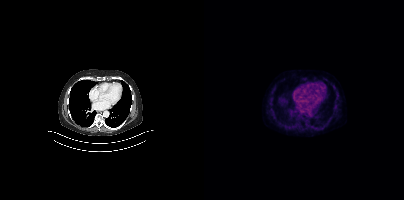
This slice has no annotated PSMA-avid lesion. Paired axial CT (left) and PSMA PET (right), 18F tracer. Slice 225 of 356. PET matrix 200×200, 4.1 mm in-plane voxel size.